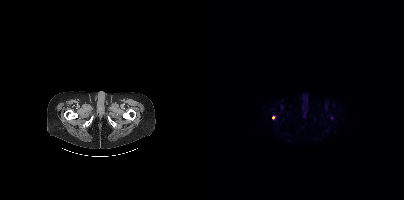
Coordinates are pixels of the whole 404×200 image, on the PET (right) panel. Small PSMA-avid focus (2 to 4 PET voxels across) near (center x, center y): (273, 117).